Two-panel axial: CT | PSMA PET, 18F tracer. PET matrix 200×200, 4.1 mm in-plane voxel size. The face region was removed for patient privacy by blanking a rectangle over the head.
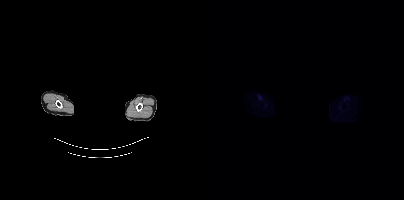
Negative for PSMA-avid disease on this slice.